Paired axial CT (left) and PSMA PET (right), 18F tracer. PET matrix 200×200, 4.1 mm in-plane voxel size.
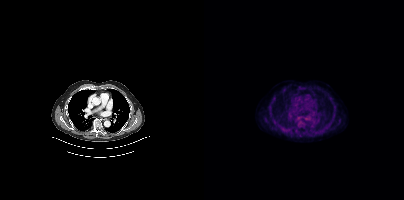
No PSMA-avid tumor lesions on this slice.